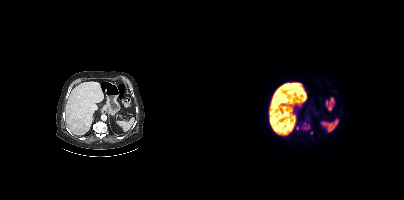
Coordinates are pixels of the whole 404×200 image, on the PET (right) panel. (showing 2 of 3 foci) PSMA-avid tumor lesion bounding box (x0, y0)-(x1, y1): (303, 125)-(309, 128). Small PSMA-avid focus (2 to 4 PET voxels across) near (center x, center y): (304, 123).